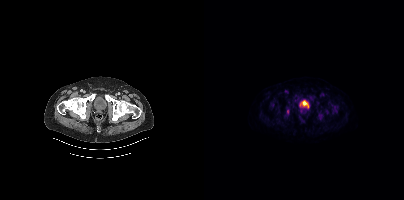
Left: CT. Right: PSMA PET, same axial level, [18F]PSMA-1007 tracer. PET matrix 200×200, 4.1 mm in-plane voxel size. Coordinates are pixels of the whole 404×200 image, on the PET (right) panel. PSMA-avid tumor lesion bounding boxes (x1, y1, x2, y2): x1=300 y1=108 x2=306 y2=113 / x1=287 y1=100 x2=292 y2=105 / x1=270 y1=101 x2=274 y2=106 / x1=318 y1=114 x2=322 y2=119 / x1=306 y1=95 x2=311 y2=100 / x1=297 y1=97 x2=300 y2=103 / x1=284 y1=113 x2=288 y2=117 / x1=278 y1=107 x2=280 y2=111 / x1=287 y1=107 x2=289 y2=111. Small PSMA-avid focus (2 to 4 PET voxels across) near (center x, center y): (329, 103).